Paired axial CT (left) and PSMA PET (right), [18F]PSMA-1007 tracer. Acquired on Siemens Biograph mCT Flow 20. Slice position z = -743 mm. PET matrix 200×200, 4.1 mm in-plane voxel size.
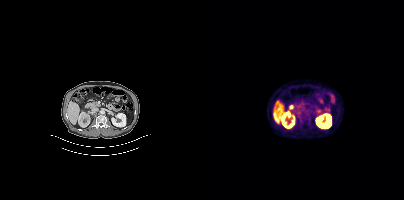
No tumor lesions annotated on this slice.